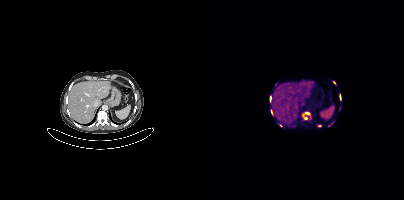
Coordinates are pixels of the whole 404×200 image, on the PET (right) panel. (showing 9 of 11 foci) PSMA-avid tumor lesion bounding boxes (x0, y0)-(x1, y1): (302, 112)-(311, 119) | (270, 96)-(271, 101) | (271, 110)-(272, 114) | (328, 123)-(332, 126). Small PSMA-avid foci (2 to 4 PET voxels across) near (center x, center y): (293, 126) | (319, 125) | (339, 108) | (281, 125) | (334, 82).